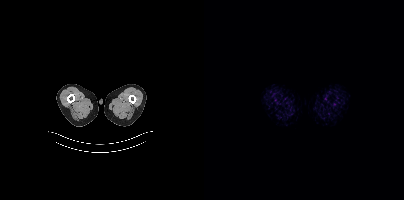
This slice has no annotated PSMA-avid lesion.